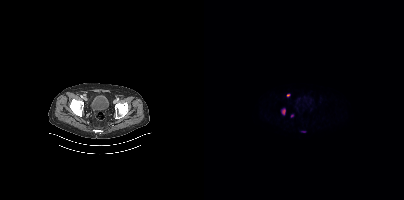
Findings: Coordinates are pixels of the whole 404×200 image, on the PET (right) panel. PSMA-avid tumor lesion bounding boxes (x0,y0,x1,y1): [282,109,284,113] [301,131,305,132]. Small PSMA-avid foci (2 to 4 PET voxels across) near (center x, center y): (288, 95) (292, 115).
- Paired axial CT (left) and PSMA PET (right), 18F tracer
- slice position z = -958 mm